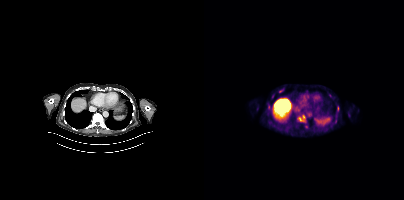
{"modality":"PSMA PET/CT","view":"axial","tracer":"18F-PSMA","image_size":[404,200],"boxes_on":"pet_panel","coord_format":"x0,y0,x1,y1","partial":true,"lesion_bboxes":[]}